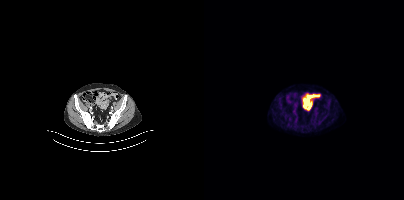
Two-panel axial: CT | PSMA PET, 18F tracer. Acquired on Siemens Biograph mCT Flow 20. No tumor lesions annotated on this slice.